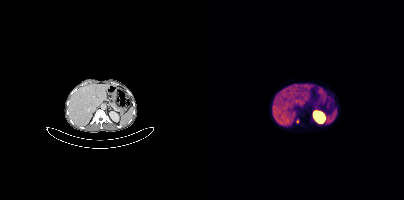
- Two-panel axial: CT | PSMA PET, [68Ga]Ga-PSMA-11 tracer
- acquired on Siemens Biograph mCT Flow 20
Findings: Coordinates are pixels of the whole 404×200 image, on the PET (right) panel. Small PSMA-avid focus (2 to 4 PET voxels across) near (center x, center y): (297, 121).